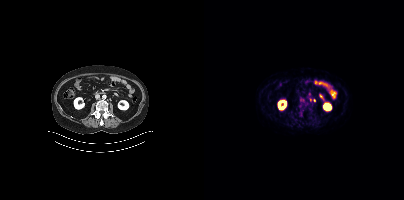
Coordinates are pixels of the whole 404×200 image, on the PET (right) panel. Small PSMA-avid foci (2 to 4 PET voxels across) near (center x, center y): (314, 100); (310, 99).